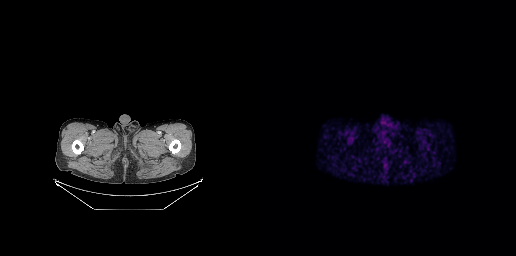
{"modality":"PSMA PET/CT","view":"axial","tracer":"[68Ga]Ga-PSMA-11","image_size":[516,256],"boxes_on":"pet_panel","coord_format":"x0,y0,x1,y1","psma_avid_lesions":false}